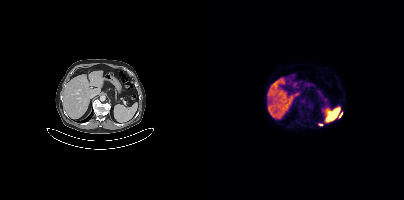
Coordinates are pixels of the whole 404×200 image, on the PET (right) panel. PSMA-avid tumor lesion bounding box (x1, y1, x2, y2): x1=339 y1=113 x2=342 y2=117. Small PSMA-avid focus (2 to 4 PET voxels across) near (center x, center y): (320, 124).